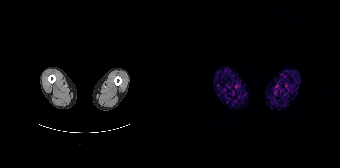
Findings: No tumor lesions annotated on this slice.
- Paired axial CT (left) and PSMA PET (right), 68Ga tracer
- PET matrix 168×168, 4.1 mm in-plane voxel size